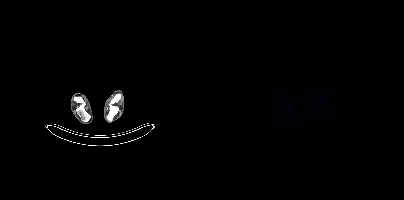
Two-panel axial: CT | PSMA PET, [18F]PSMA-1007 tracer. Acquired on Siemens Biograph mCT Flow 20. This slice has no annotated PSMA-avid lesion.